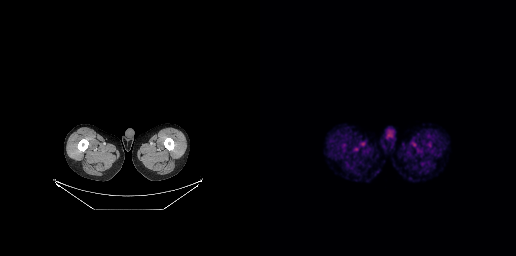
No PSMA-avid tumor lesions on this slice.